Left: CT. Right: PSMA PET, same axial level, [18F]PSMA-1007 tracer. Acquired on GE Discovery 690.
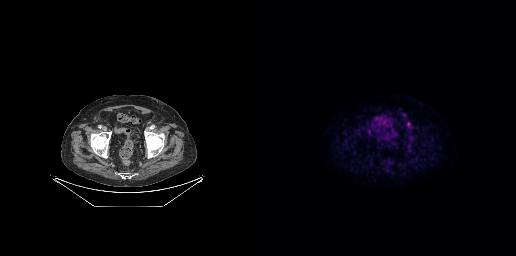
Coordinates are pixels of the whole 516×256 image, on the PET (right) panel. PSMA-avid tumor lesion bounding boxes:
| # | x0 | y0 | x1 | y1 |
|---|---|---|---|---|
| 1 | 407 | 122 | 410 | 126 |